- Paired axial CT (left) and PSMA PET (right), [18F]PSMA-1007 tracer
- acquired on Siemens Biograph 64-4R TruePoint
- slice 106 of 165
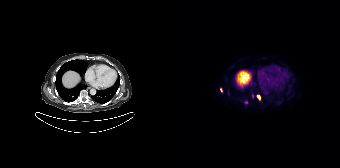
Findings: Coordinates are pixels of the whole 340×168 image, on the PET (right) panel. Small PSMA-avid foci (2 to 4 PET voxels across) near (center x, center y): (245, 102); (258, 96); (221, 89).